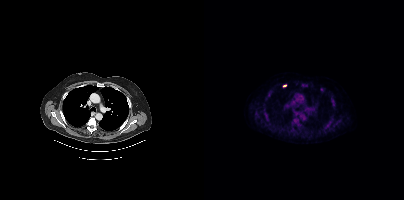
Findings: Coordinates are pixels of the whole 404×200 image, on the PET (right) panel. Small PSMA-avid focus (2 to 4 PET voxels across) near (center x, center y): (284, 85).
- Paired axial CT (left) and PSMA PET (right), [18F]PSMA-1007 tracer
- acquired on Siemens Biograph mCT Flow 20
- slice position z = -340 mm